- Two-panel axial: CT | PSMA PET, 18F-PSMA tracer
- acquired on Siemens Biograph mCT Flow 20
- slice 210 of 395
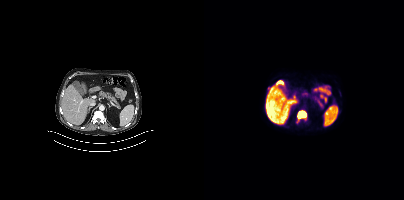
Findings: Coordinates are pixels of the whole 404×200 image, on the PET (right) panel. (showing 1 of 2 foci) PSMA-avid tumor lesion bounding box (x0, y0)-(x1, y1): (297, 110)-(306, 122).